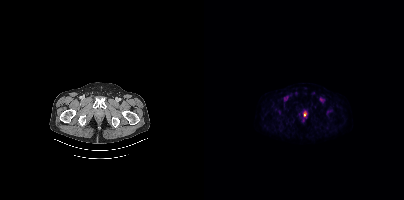
Technique: Paired axial CT (left) and PSMA PET (right), [18F]PSMA-1007 tracer.
Findings: Coordinates are pixels of the whole 404×200 image, on the PET (right) panel. PSMA-avid tumor lesion bounding box (x1, y1, x2, y2): x1=304 y1=112 x2=306 y2=116.